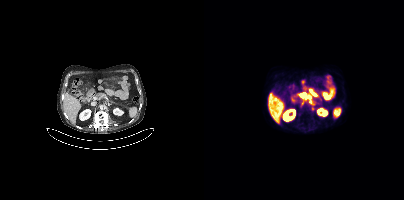
Findings: Coordinates are pixels of the whole 404×200 image, on the PET (right) panel. (showing 2 of 3 foci) PSMA-avid tumor lesion bounding boxes (x0,y0,x1,y1): [300,93,305,97] [301,101,304,105].
- Paired axial CT (left) and PSMA PET (right), 18F-PSMA tracer
- acquired on Siemens Biograph mCT Flow 20
- slice 197 of 395
- PET matrix 200×200, 4.1 mm in-plane voxel size